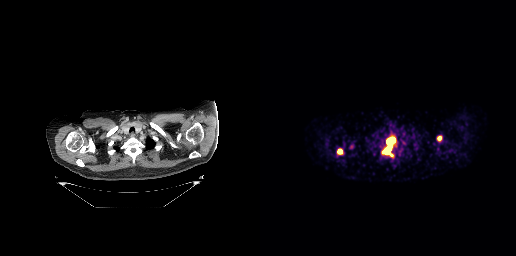
Coordinates are pixels of the whole 516×256 image, on the PET (right) panel. PSMA-avid tumor lesion bounding boxes (x0,y0,x1,y1): [382,137,395,157]; [337,148,342,154]. Small PSMA-avid foci (2 to 4 PET voxels across) near (center x, center y): (351, 146); (439, 138). Paired axial CT (left) and PSMA PET (right), 68Ga-PSMA tracer. Slice position z = -327 mm. PET matrix 256×256, 2.7 mm in-plane voxel size.